Two-panel axial: CT | PSMA PET, 18F tracer. Acquired on GE Discovery 690. PET matrix 256×256, 2.7 mm in-plane voxel size.
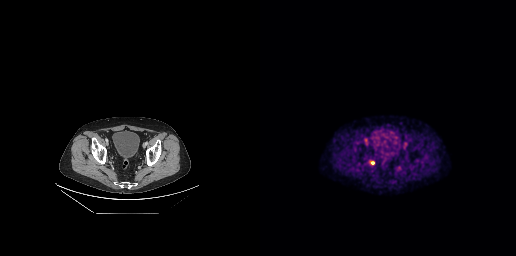
Coordinates are pixels of the whole 516×256 image, on the PET (right) panel. PSMA-avid tumor lesion bounding boxes:
| # | x0 | y0 | x1 | y1 |
|---|---|---|---|---|
| 1 | 370 | 161 | 374 | 164 |